Technique: Paired axial CT (left) and PSMA PET (right), [18F]PSMA-1007 tracer. acquired on Siemens Biograph mCT Flow 20.
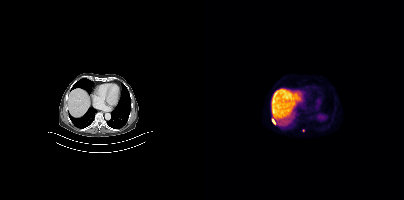
Findings: Coordinates are pixels of the whole 404×200 image, on the PET (right) panel. PSMA-avid tumor lesion bounding box (x0,y0,x1,y1): [272,119,277,125]. Small PSMA-avid focus (2 to 4 PET voxels across) near (center x, center y): (303, 130).